modality: PSMA PET/CT | tracer: [18F]PSMA-1007 | view: axial
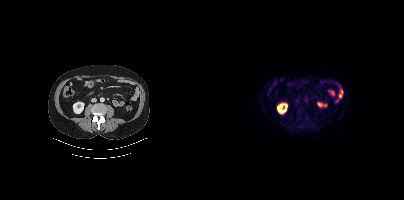
Coordinates are pixels of the whole 404×200 image, on the PET (right) panel. PSMA-avid tumor lesion bounding box (x1, y1, x2, y2): x1=298 y1=108 x2=303 y2=116. Small PSMA-avid focus (2 to 4 PET voxels across) near (center x, center y): (307, 118).